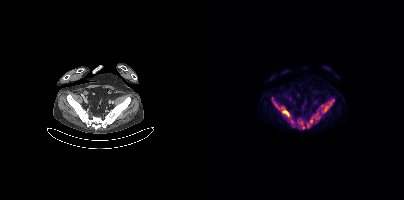
Coordinates are pixels of the whole 404×200 image, on the PET (right) panel. (showing 8 of 9 foci) PSMA-avid tumor lesion bounding boxes (x0,y0,x1,y1): [297,119,305,129]; [306,117,313,128]; [272,97,278,107]; [288,117,294,126]; [283,110,289,116]; [324,106,328,111]. Small PSMA-avid foci (2 to 4 PET voxels across) near (center x, center y): (330, 103); (321, 105).